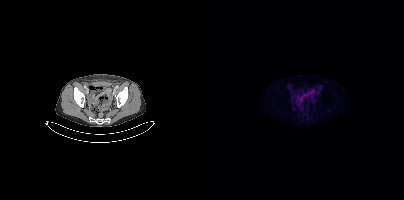
Findings: This slice has no annotated PSMA-avid lesion.
Technique: Left: CT. Right: PSMA PET, same axial level, [18F]PSMA-1007 tracer. slice 87 of 448.